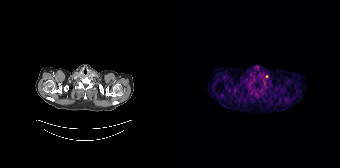
{"image_size":[340,168],"boxes_on":"pet_panel","coord_format":"x0,y0,x1,y1","lesion_bboxes":[],"small_foci_centers":[[266,76]],"modality":"PSMA PET/CT","view":"axial","tracer":"68Ga"}